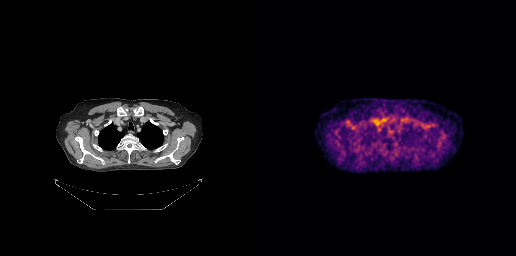
Left: CT. Right: PSMA PET, same axial level, [18F]PSMA-1007 tracer. Slice position z = -223 mm. PET matrix 256×256, 2.7 mm in-plane voxel size. Negative for PSMA-avid disease on this slice.